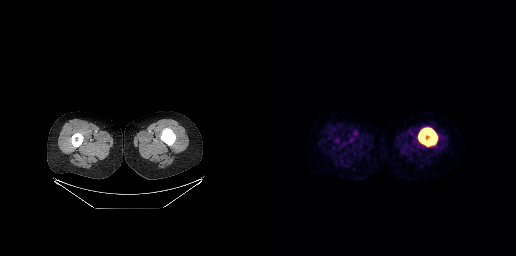
Coordinates are pixels of the whole 516×256 image, on the PET (right) panel. PSMA-avid tumor lesion bounding box (x0, y0)-(x1, y1): (418, 128)-(437, 146). Two-panel axial: CT | PSMA PET, 18F tracer. Slice position z = -1055 mm. PET matrix 256×256, 2.7 mm in-plane voxel size.